Technique: Two-panel axial: CT | PSMA PET, [18F]PSMA-1007 tracer. slice position z = -1150 mm.
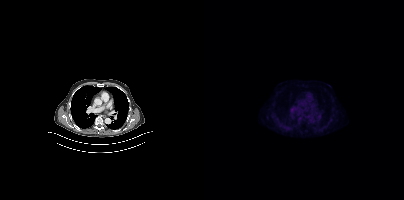
Findings: No PSMA-avid tumor lesions on this slice.